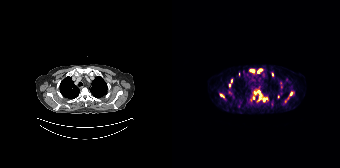
{"modality":"PSMA PET/CT","view":"axial","tracer":"[68Ga]Ga-PSMA-11","image_size":[340,168],"boxes_on":"pet_panel","coord_format":"x0,y0,x1,y1","partial":true,"lesion_bboxes":[[250,69,254,72],[257,69,261,72]],"small_foci_centers":[[259,92],[272,74],[221,95],[264,99],[290,93],[259,98],[253,97],[231,79]]}